- Two-panel axial: CT | PSMA PET, 68Ga tracer
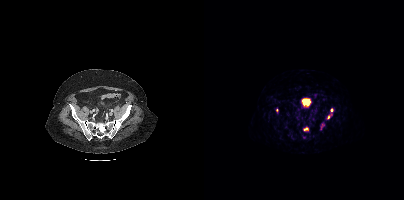
Findings: Coordinates are pixels of the whole 404×200 image, on the PET (right) panel. (showing 3 of 4 foci) PSMA-avid tumor lesion bounding boxes (x0, y0)-(x1, y1): (326, 108)-(333, 119) / (303, 127)-(308, 130). Small PSMA-avid focus (2 to 4 PET voxels across) near (center x, center y): (276, 110).